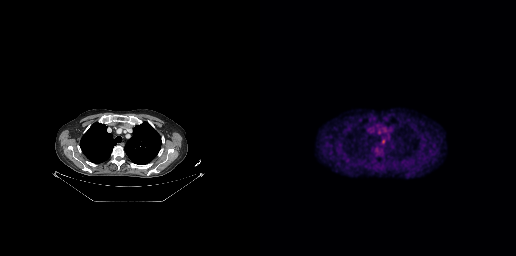
Coordinates are pixels of the whole 516×256 image, on the PET (right) panel. Small PSMA-avid focus (2 to 4 PET voxels across) near (center x, center y): (383, 141). Paired axial CT (left) and PSMA PET (right), 18F tracer.